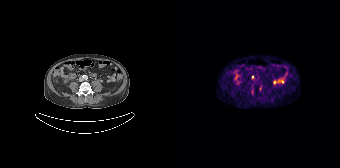
modality: PSMA PET/CT | tracer: 68Ga | view: axial | PET matrix: 168×168
Coordinates are pixels of the whole 340×168 image, on the PET (right) panel. Small PSMA-avid focus (2 to 4 PET voxels across) near (center x, center y): (252, 77).